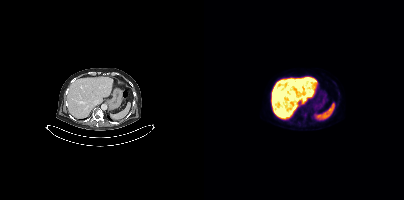
modality: PSMA PET/CT | tracer: [18F]PSMA-1007 | view: axial | PET matrix: 200×200
No PSMA-avid tumor lesions on this slice.